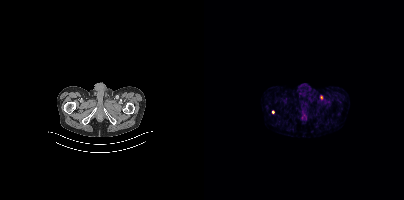
Coordinates are pixels of the whole 404×200 image, on the PET (right) panel. Small PSMA-avid foci (2 to 4 PET voxels across) near (center x, center y): (321, 97) (272, 111). Two-panel axial: CT | PSMA PET, 68Ga-PSMA tracer. PET matrix 200×200, 4.1 mm in-plane voxel size.